Two-panel axial: CT | PSMA PET, [18F]PSMA-1007 tracer. PET matrix 200×200, 4.1 mm in-plane voxel size.
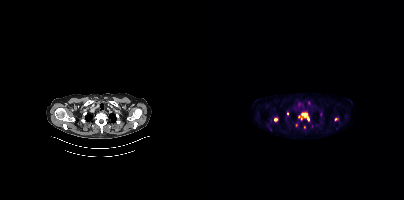
Coordinates are pixels of the whole 404×200 image, on the PET (right) panel. PSMA-avid tumor lesion bounding boxes:
| # | x0 | y0 | x1 | y1 |
|---|---|---|---|---|
| 1 | 298 | 113 | 309 | 121 |
Small PSMA-avid foci (2 to 4 PET voxels across) near (center x, center y): (275, 119); (336, 119); (304, 127); (287, 113); (296, 125).